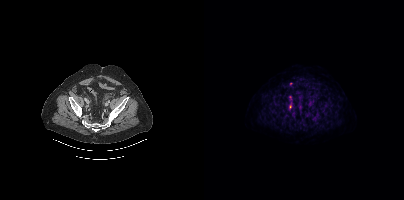
{"modality":"PSMA PET/CT","view":"axial","tracer":"18F-PSMA","image_size":[404,200],"boxes_on":"pet_panel","coord_format":"x0,y0,x1,y1","lesion_bboxes":[],"small_foci_centers":[[290,106],[290,83]]}